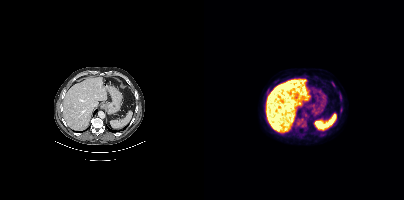
Coordinates are pixels of the whole 404×200 image, on the PET (right) panel. PSMA-avid tumor lesion bounding box (x0, y0)-(x1, y1): (340, 108)-(342, 113). Small PSMA-avid foci (2 to 4 PET voxels across) near (center x, center y): (333, 84); (340, 93).